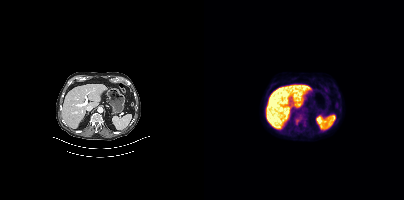
Coordinates are pixels of the whole 404×200 image, on the PET (right) panel. PSMA-avid tumor lesion bounding boxes:
| # | x0 | y0 | x1 | y1 |
|---|---|---|---|---|
| 1 | 295 | 119 | 299 | 124 |
Two-panel axial: CT | PSMA PET, [18F]PSMA-1007 tracer. Acquired on Siemens Biograph mCT Flow 20. PET matrix 200×200, 4.1 mm in-plane voxel size.